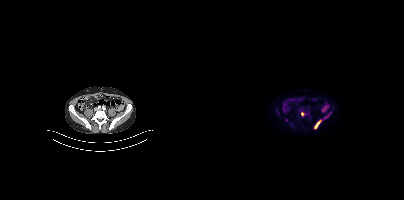
Coordinates are pixels of the whole 404×200 image, on the PET (right) panel. (showing 3 of 4 foci) PSMA-avid tumor lesion bounding boxes (x0, y0)-(x1, y1): (314, 119)-(321, 128) | (324, 116)-(328, 118). Small PSMA-avid focus (2 to 4 PET voxels across) near (center x, center y): (302, 113). Two-panel axial: CT | PSMA PET, 18F tracer. Slice 115 of 377.